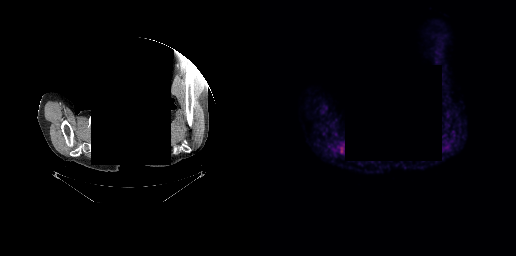
Technique: Left: CT. Right: PSMA PET, same axial level, 18F-PSMA tracer. slice position z = -230 mm. PET matrix 256×256, 2.7 mm in-plane voxel size.
Note: Head region blanked for anonymization (face removed).
Findings: No tumor lesions annotated on this slice.